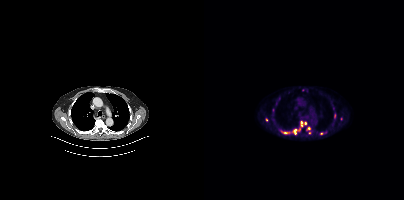
{"modality":"PSMA PET/CT","view":"axial","tracer":"18F-PSMA","image_size":[404,200],"boxes_on":"pet_panel","coord_format":"x0,y0,x1,y1","partial":true,"lesion_bboxes":[[281,131,290,134]],"small_foci_centers":[[294,131],[266,120],[301,122]]}